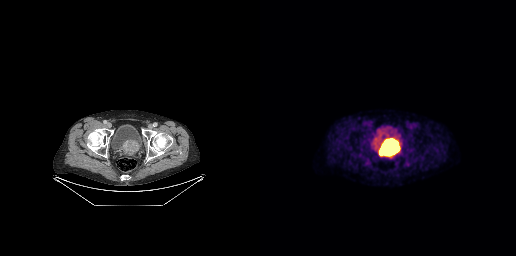
Two-panel axial: CT | PSMA PET, [18F]PSMA-1007 tracer. Slice position z = -853 mm.
Coordinates are pixels of the whole 516×256 image, on the PET (right) panel. PSMA-avid tumor lesion bounding boxes:
| # | x0 | y0 | x1 | y1 |
|---|---|---|---|---|
| 1 | 380 | 140 | 397 | 155 |